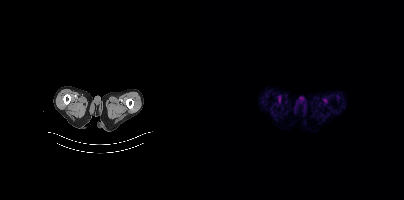
- Two-panel axial: CT | PSMA PET, [18F]PSMA-1007 tracer
Findings: No PSMA-avid tumor lesions on this slice.